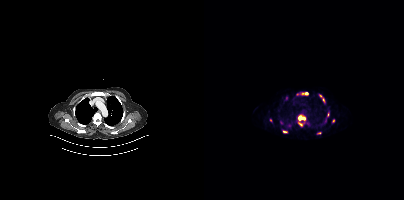
{"modality":"PSMA PET/CT","view":"axial","tracer":"[68Ga]Ga-PSMA-11","image_size":[404,200],"boxes_on":"pet_panel","coord_format":"x0,y0,x1,y1","partial":true,"lesion_bboxes":[[298,116,305,126],[319,94,324,101],[305,120,309,124],[317,132,321,134]],"small_foci_centers":[[328,114],[284,131],[306,93],[281,122],[333,120]]}